Left: CT. Right: PSMA PET, same axial level, 18F tracer.
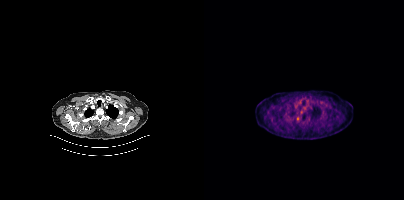
Negative for PSMA-avid disease on this slice.